Technique: Two-panel axial: CT | PSMA PET, [18F]PSMA-1007 tracer. slice position z = -674 mm. PET matrix 200×200, 4.1 mm in-plane voxel size.
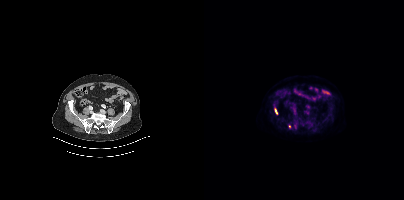
Findings: Coordinates are pixels of the whole 404×200 image, on the PET (right) panel. PSMA-avid tumor lesion bounding box (x1, y1, x2, y2): x1=275 y1=109 x2=277 y2=113. Small PSMA-avid focus (2 to 4 PET voxels across) near (center x, center y): (289, 126).